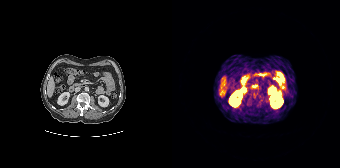
This slice has no annotated PSMA-avid lesion.
modality: PSMA PET/CT | tracer: 68Ga-PSMA | view: axial